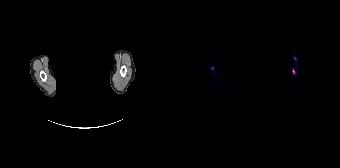
Findings: Coordinates are pixels of the whole 340×168 image, on the PET (right) panel. (showing 2 of 3 foci) PSMA-avid tumor lesion bounding box (x0,y0,x1,y1): [292,69,295,73]. Small PSMA-avid focus (2 to 4 PET voxels across) near (center x, center y): (294, 58).
- Paired axial CT (left) and PSMA PET (right), [18F]PSMA-1007 tracer
- acquired on Siemens Biograph 64-4R TruePoint
- slice 145 of 165
- the face region was removed for patient privacy by blanking a rectangle over the head